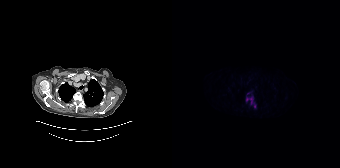
{"modality":"PSMA PET/CT","view":"axial","tracer":"18F","image_size":[340,168],"boxes_on":"pet_panel","coord_format":"x0,y0,x1,y1","lesion_bboxes":[[246,96,253,104],[254,103,255,107]],"small_foci_centers":[[247,93]]}